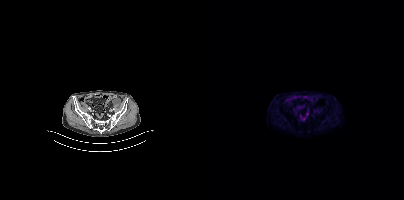
No PSMA-avid tumor lesions on this slice.